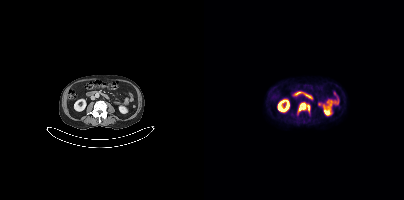
Coordinates are pixels of the whole 404×200 image, on the PET (right) panel. PSMA-avid tumor lesion bounding box (x1, y1, x2, y2): x1=298 y1=102 x2=310 y2=113.